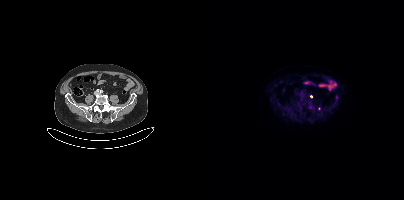
{"modality":"PSMA PET/CT","view":"axial","tracer":"18F","image_size":[404,200],"boxes_on":"pet_panel","coord_format":"x0,y0,x1,y1","partial":true,"lesion_bboxes":[]}